modality: PSMA PET/CT | tracer: 18F-PSMA | view: axial | PET matrix: 200×200
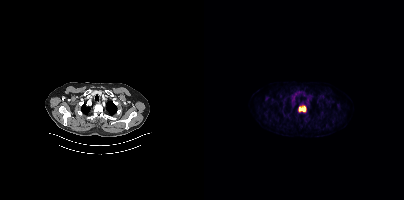
Coordinates are pixels of the whole 404×200 image, on the PET (right) panel. PSMA-avid tumor lesion bounding box (x0,y0,x1,y1): [298,105,306,112].